Paired axial CT (left) and PSMA PET (right), 18F-PSMA tracer. Acquired on Siemens Biograph mCT Flow 20. PET matrix 200×200, 4.1 mm in-plane voxel size.
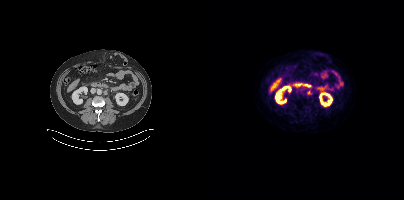
Coordinates are pixels of the whole 404×200 image, on the PET (right) panel. PSMA-avid tumor lesion bounding box (x0, y0)-(x1, y1): (307, 89)-(312, 94).